Two-panel axial: CT | PSMA PET, [18F]PSMA-1007 tracer. Acquired on Siemens Biograph mCT Flow 20. Slice 153 of 344. PET matrix 200×200, 4.1 mm in-plane voxel size.
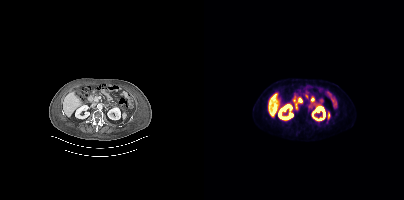
Negative for PSMA-avid disease on this slice.